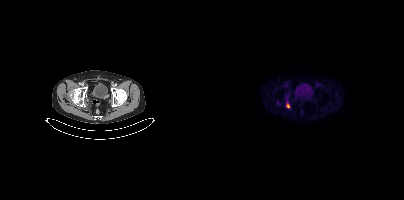
Two-panel axial: CT | PSMA PET, [18F]PSMA-1007 tracer. Slice 82 of 413. Coordinates are pixels of the whole 404×200 image, on the PET (right) panel. Small PSMA-avid focus (2 to 4 PET voxels across) near (center x, center y): (288, 106).